An anonymization step blacked out a rectangle over the head in this scan.
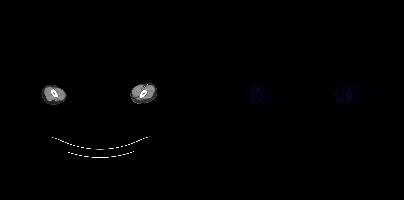
No tumor lesions annotated on this slice.